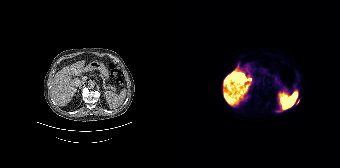
Coordinates are pixels of the whole 340×168 image, on the PET (right) panel. PSMA-avid tumor lesion bounding box (x0, y0)-(x1, y1): (296, 99)-(299, 104). Small PSMA-avid focus (2 to 4 PET voxels across) near (center x, center y): (278, 110).